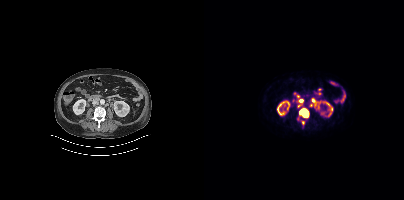
Left: CT. Right: PSMA PET, same axial level, [18F]PSMA-1007 tracer. Slice position z = -1395 mm. PET matrix 200×200, 4.1 mm in-plane voxel size. Coordinates are pixels of the whole 404×200 image, on the PET (right) panel. PSMA-avid tumor lesion bounding boxes (x0, y0)-(x1, y1): (299, 108)-(309, 117); (299, 99)-(303, 102). Small PSMA-avid foci (2 to 4 PET voxels across) near (center x, center y): (298, 106); (303, 122); (313, 100); (311, 105).